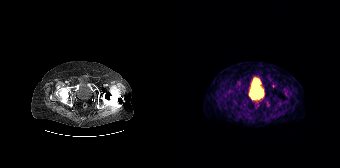
No PSMA-avid tumor lesions on this slice.